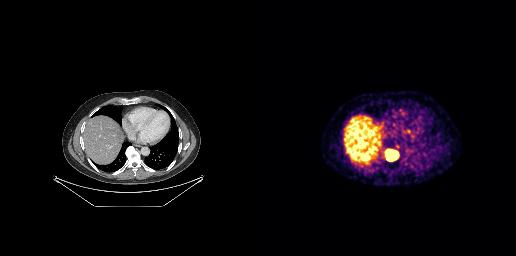
Findings: Coordinates are pixels of the whole 516×256 image, on the PET (right) panel. PSMA-avid tumor lesion bounding box (x0,y0,x1,y1): [385,149,399,161].
- Paired axial CT (left) and PSMA PET (right), 68Ga tracer
- slice position z = -511 mm